modality: PSMA PET/CT | tracer: 18F | view: axial
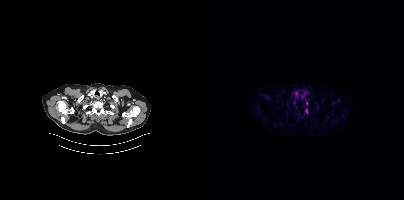
Only PSMA-avid lesion pieces thinner than 2 PET voxels on this slice (not listed).